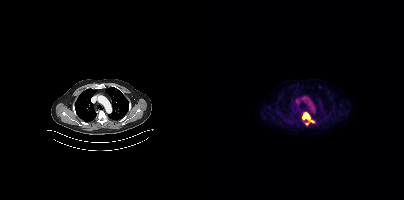
Coordinates are pixels of the whole 404×200 image, on the PET (right) panel. PSMA-avid tumor lesion bounding box (x1, y1, x2, y2): x1=302 y1=112 x2=314 y2=122. Small PSMA-avid foci (2 to 4 PET voxels across) near (center x, center y): (306, 123) | (319, 85).